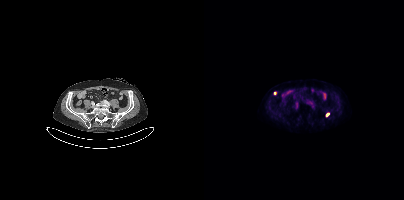
- Paired axial CT (left) and PSMA PET (right), 18F tracer
- acquired on Siemens Biograph mCT Flow 20
Findings: Coordinates are pixels of the whole 404×200 image, on the PET (right) panel. Small PSMA-avid foci (2 to 4 PET voxels across) near (center x, center y): (327, 114); (274, 93).